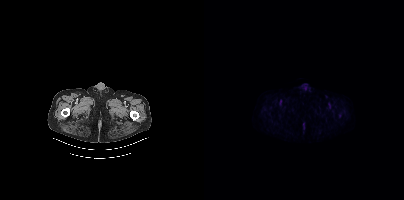
modality: PSMA PET/CT | tracer: 18F | view: axial | PET matrix: 200×200
No PSMA-avid tumor lesions on this slice.